Two-panel axial: CT | PSMA PET, 18F-PSMA tracer. Acquired on Siemens Biograph mCT Flow 20. PET matrix 200×200, 4.1 mm in-plane voxel size.
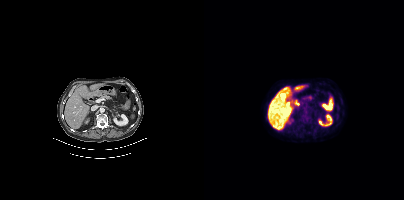
No tumor lesions annotated on this slice.